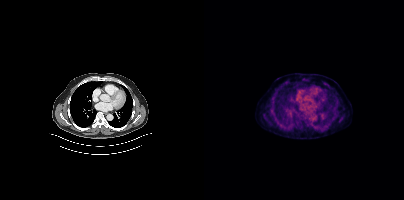
{"image_size":[404,200],"boxes_on":"pet_panel","coord_format":"x0,y0,x1,y1","psma_avid_lesions":false,"modality":"PSMA PET/CT","view":"axial","tracer":"18F"}